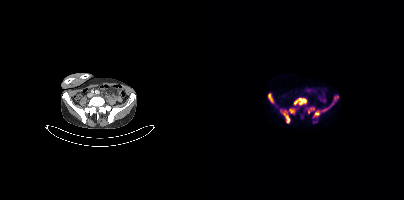
Left: CT. Right: PSMA PET, same axial level, [18F]PSMA-1007 tracer. Acquired on Siemens Biograph mCT Flow 20. Slice position z = -1356 mm. PET matrix 200×200, 4.1 mm in-plane voxel size. Coordinates are pixels of the whole 404×200 image, on the PET (right) panel. PSMA-avid tumor lesion bounding boxes (x1, y1, x2, y2): x1=294 y1=98 x2=306 y2=105; x1=280 y1=109 x2=290 y2=123; x1=330 y1=95 x2=338 y2=105; x1=312 y1=111 x2=319 y2=118; x1=268 y1=93 x2=274 y2=103; x1=289 y1=108 x2=294 y2=113; x1=308 y1=107 x2=314 y2=113. Small PSMA-avid foci (2 to 4 PET voxels across) near (center x, center y): (314, 121); (324, 109).